A rectangle over the head was blacked out to remove identifiable facial features.
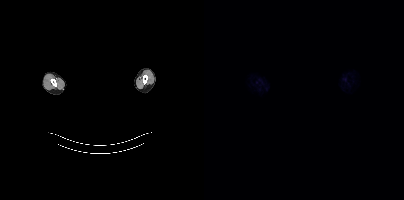
No tumor lesions annotated on this slice.